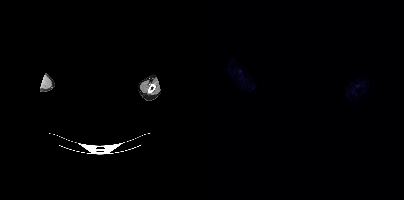
Face de-identified by blanking a block of the head. Paired axial CT (left) and PSMA PET (right), [18F]PSMA-1007 tracer. PET matrix 200×200, 4.1 mm in-plane voxel size. No tumor lesions annotated on this slice.